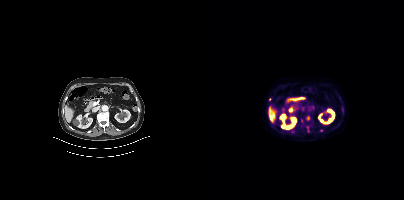
Findings: Coordinates are pixels of the whole 404×200 image, on the PET (right) panel. (showing 4 of 6 foci) Small PSMA-avid foci (2 to 4 PET voxels across) near (center x, center y): (321, 130), (269, 99), (308, 118), (307, 127).
Technique: Left: CT. Right: PSMA PET, same axial level, [18F]PSMA-1007 tracer. slice 197 of 407.